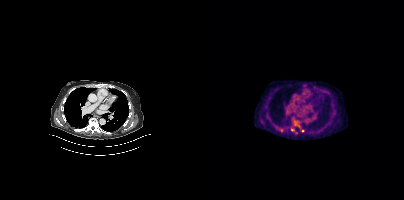
Coordinates are pixels of the whole 404×200 image, on the PET (right) panel. Small PSMA-avid foci (2 to 4 PET voxels across) near (center x, center y): (297, 125) | (292, 128) | (303, 130). Left: CT. Right: PSMA PET, same axial level, [18F]PSMA-1007 tracer. PET matrix 200×200, 4.1 mm in-plane voxel size.